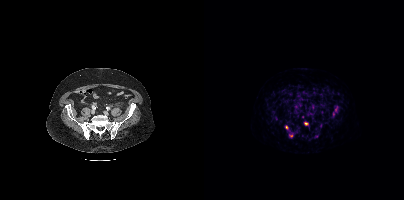
Coordinates are pixels of the whole 404×200 image, on the PET (right) panel. PSMA-avid tumor lesion bounding box (x0, y0)-(x1, y1): (335, 106)-(337, 111). Small PSMA-avid foci (2 to 4 PET voxels across) near (center x, center y): (305, 123) / (333, 114) / (286, 127) / (291, 135).